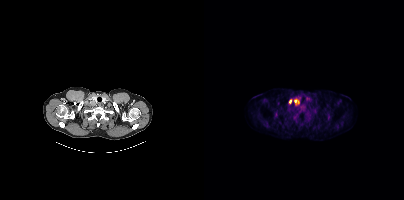
Two-panel axial: CT | PSMA PET, [18F]PSMA-1007 tracer. Acquired on Siemens Biograph mCT Flow 20. Slice position z = -895 mm.
Coordinates are pixels of the whole 404×200 image, on the PET (right) panel. PSMA-avid tumor lesion bounding boxes:
| # | x0 | y0 | x1 | y1 |
|---|---|---|---|---|
| 1 | 294 | 99 | 299 | 104 |
| 2 | 289 | 99 | 291 | 103 |